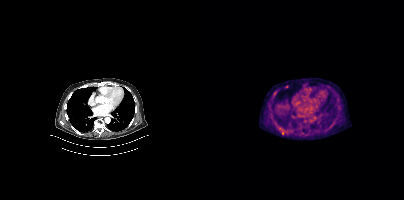
Coordinates are pixels of the whole 404×200 image, on the PET (right) panel. Small PSMA-avid focus (2 to 4 PET voxels across) near (center x, center y): (282, 132).